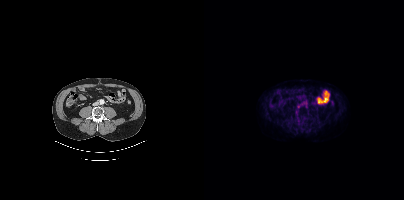
{"modality":"PSMA PET/CT","view":"axial","tracer":"[18F]PSMA-1007","image_size":[404,200],"boxes_on":"pet_panel","coord_format":"x0,y0,x1,y1","psma_avid_lesions":false}